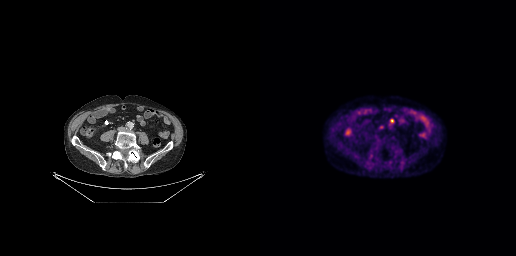
Coordinates are pixels of the whole 516×256 image, on the PET (right) panel. Small PSMA-avid focus (2 to 4 PET voxels across) near (center x, center y): (392, 120). Left: CT. Right: PSMA PET, same axial level, [18F]PSMA-1007 tracer. Acquired on GE Discovery 690. Slice position z = -716 mm. PET matrix 256×256, 2.7 mm in-plane voxel size.